Left: CT. Right: PSMA PET, same axial level, 18F-PSMA tracer.
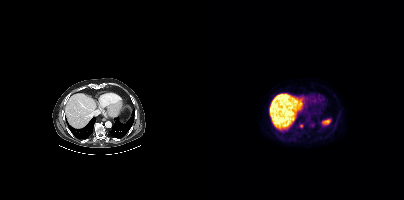
Coordinates are pixels of the whole 404×200 image, on the PET (right) panel. Small PSMA-avid focus (2 to 4 PET voxels across) near (center x, center y): (301, 125).